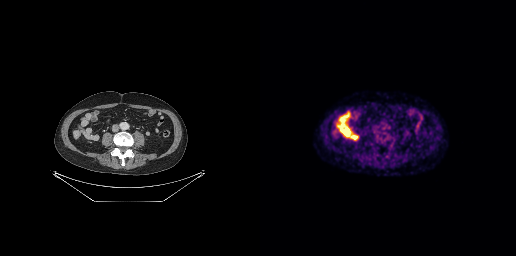
Negative for PSMA-avid disease on this slice. Two-panel axial: CT | PSMA PET, 18F-PSMA tracer. Slice 109 of 263.